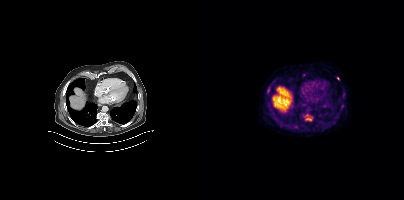
Technique: Two-panel axial: CT | PSMA PET, 18F-PSMA tracer. acquired on Siemens Biograph mCT Flow 20.
Findings: Coordinates are pixels of the whole 404×200 image, on the PET (right) panel. (showing 4 of 5 foci) PSMA-avid tumor lesion bounding box (x0, y0)-(x1, y1): (304, 114)-(312, 121). Small PSMA-avid foci (2 to 4 PET voxels across) near (center x, center y): (304, 74) | (338, 79) | (268, 91).